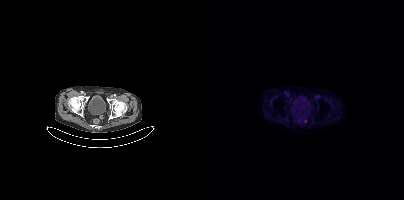
- Paired axial CT (left) and PSMA PET (right), 18F tracer
- slice position z = -950 mm
- PET matrix 200×200, 4.1 mm in-plane voxel size
Findings: Only PSMA-avid lesion pieces thinner than 2 PET voxels on this slice (not listed).